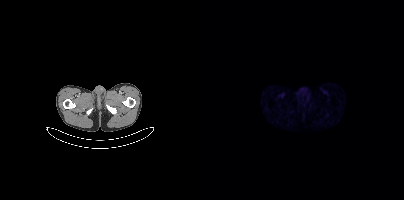
{"modality":"PSMA PET/CT","view":"axial","tracer":"[68Ga]Ga-PSMA-11","image_size":[404,200],"boxes_on":"pet_panel","coord_format":"x0,y0,x1,y1","psma_avid_lesions":false}